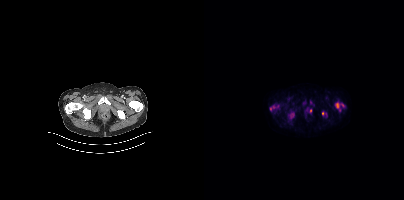
Coordinates are pixels of the whole 404×200 image, on the PET (right) panel. (showing 6 of 7 foci) PSMA-avid tumor lesion bounding boxes (x0,y0,x1,y1): [288,112,294,119]; [336,103,338,107]; [270,106,274,110]. Small PSMA-avid foci (2 to 4 PET voxels across) near (center x, center y): (322, 113); (310, 110); (342, 105).